Paired axial CT (left) and PSMA PET (right), 18F-PSMA tracer. PET matrix 200×200, 4.1 mm in-plane voxel size.
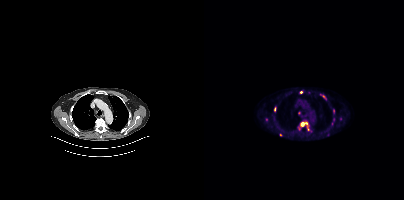
Coordinates are pixels of the whole 404×200 image, on the PET (right) panel. PSMA-avid tumor lesion bounding boxes (partial; 2 more foci not listed):
| # | x0 | y0 | x1 | y1 |
|---|---|---|---|---|
| 1 | 300 | 121 | 308 | 128 |
| 2 | 320 | 94 | 326 | 99 |
| 3 | 274 | 107 | 275 | 111 |
Small PSMA-avid foci (2 to 4 PET voxels across) near (center x, center y): (301, 92); (280, 134).